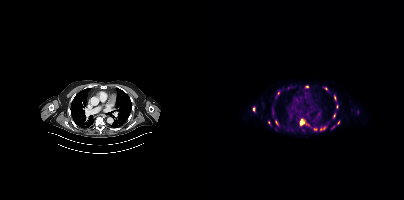
Findings: Coordinates are pixels of the whole 404×200 image, on the PET (right) panel. (showing 12 of 16 foci) PSMA-avid tumor lesion bounding boxes (x0, y0)-(x1, y1): (300, 119)-(304, 125) | (320, 126)-(325, 130) | (334, 95)-(336, 100). Small PSMA-avid foci (2 to 4 PET voxels across) near (center x, center y): (334, 115) | (315, 129) | (337, 106) | (253, 108) | (307, 86) | (326, 88) | (276, 122) | (338, 122) | (333, 126).
Technique: Left: CT. Right: PSMA PET, same axial level, 18F-PSMA tracer. slice position z = -1026 mm.